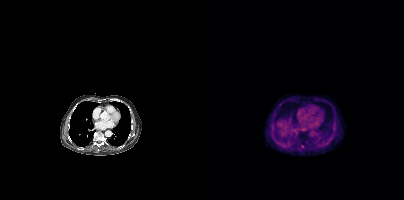
Coordinates are pixels of the whole 404×200 image, on the PET (right) panel. Small PSMA-avid foci (2 to 4 PET voxels across) near (center x, center y): (302, 146) | (279, 104).
modality: PSMA PET/CT | tracer: 18F-PSMA | view: axial | PET matrix: 200×200